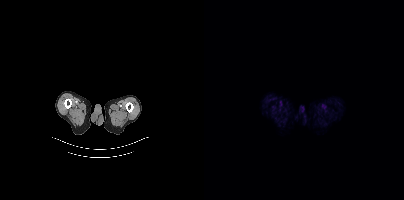
Technique: Left: CT. Right: PSMA PET, same axial level, 18F tracer. acquired on Siemens Biograph mCT Flow 20. slice position z = -378 mm.
Findings: This slice has no annotated PSMA-avid lesion.